Technique: Left: CT. Right: PSMA PET, same axial level, 68Ga tracer. slice position z = -1006 mm.
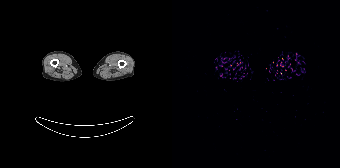
Findings: Negative for PSMA-avid disease on this slice.